Two-panel axial: CT | PSMA PET, [68Ga]Ga-PSMA-11 tracer. Acquired on GE Discovery 690. Slice position z = -215 mm. PET matrix 256×256, 2.7 mm in-plane voxel size. Head region blanked for anonymization (face removed).
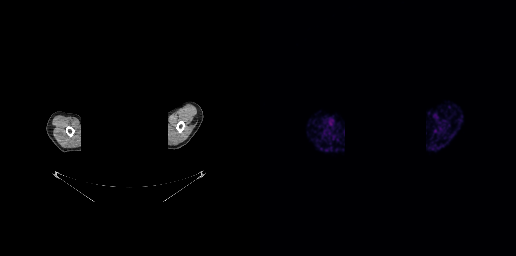
No tumor lesions annotated on this slice.